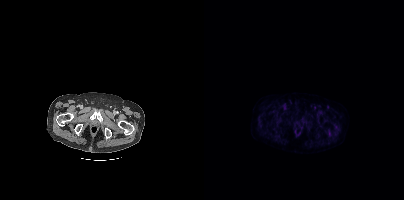
{"modality":"PSMA PET/CT","view":"axial","tracer":"[18F]PSMA-1007","image_size":[404,200],"boxes_on":"pet_panel","coord_format":"x0,y0,x1,y1","psma_avid_lesions":false}